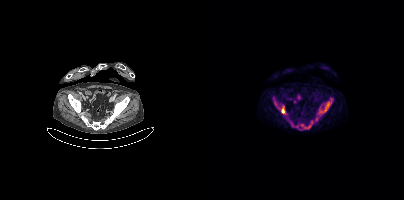
{"modality":"PSMA PET/CT","view":"axial","tracer":"18F","image_size":[404,200],"boxes_on":"pet_panel","coord_format":"x0,y0,x1,y1","partial":true,"lesion_bboxes":[[296,120,313,129],[320,102,329,112],[273,97,278,107],[281,108,284,113]],"small_foci_centers":[[292,124]]}